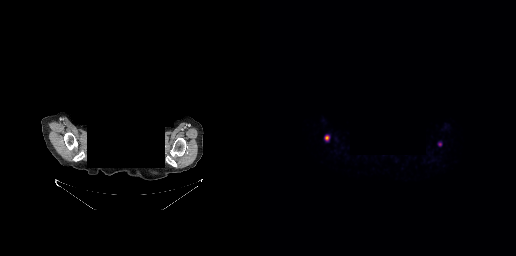
Findings: Coordinates are pixels of the whole 516×256 image, on the PET (right) panel. Small PSMA-avid focus (2 to 4 PET voxels across) near (center x, center y): (440, 144).
Technique: Left: CT. Right: PSMA PET, same axial level, 68Ga tracer. slice 239 of 263.
Note: The face region was removed for patient privacy by blanking a rectangle over the head.